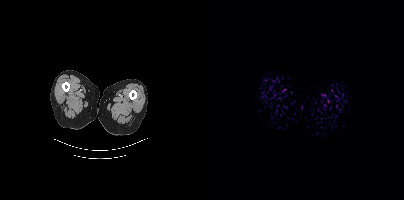
Two-panel axial: CT | PSMA PET, [18F]PSMA-1007 tracer. Slice position z = -1010 mm. PET matrix 200×200, 4.1 mm in-plane voxel size. Negative for PSMA-avid disease on this slice.